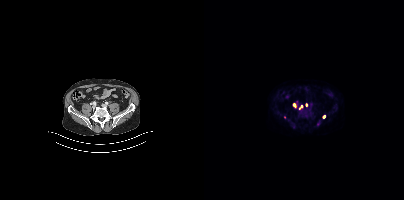
Coordinates are pixels of the whole 404×200 image, on the PET (right) panel. (showing 3 of 6 foci) Small PSMA-avid foci (2 to 4 PET voxels across) near (center x, center y): (302, 106) | (306, 104) | (323, 116). Two-panel axial: CT | PSMA PET, 18F tracer. Acquired on Siemens Biograph mCT Flow 20. Slice position z = -1292 mm.